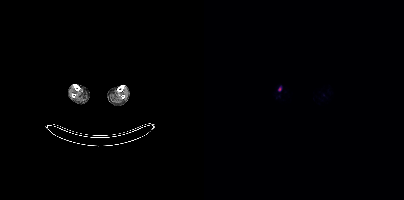
{"modality":"PSMA PET/CT","view":"axial","tracer":"[18F]PSMA-1007","image_size":[404,200],"boxes_on":"pet_panel","coord_format":"x0,y0,x1,y1","lesion_bboxes":[],"small_foci_centers":[[279,88]]}